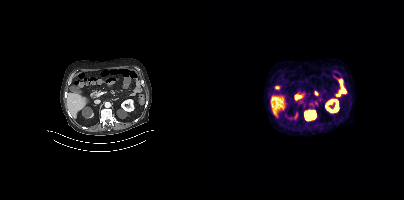
Paired axial CT (left) and PSMA PET (right), 18F-PSMA tracer. Slice 217 of 429. PET matrix 200×200, 4.1 mm in-plane voxel size.
Coordinates are pixels of the whole 404×200 image, on the PET (right) panel. PSMA-avid tumor lesion bounding boxes:
| # | x0 | y0 | x1 | y1 |
|---|---|---|---|---|
| 1 | 304 | 110 | 316 | 120 |